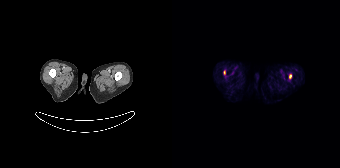
{"modality":"PSMA PET/CT","view":"axial","tracer":"68Ga-PSMA","image_size":[340,168],"boxes_on":"pet_panel","coord_format":"x0,y0,x1,y1","lesion_bboxes":[[289,74,291,78]],"small_foci_centers":[[224,71]]}